Paired axial CT (left) and PSMA PET (right), 18F tracer. Acquired on Siemens Biograph mCT Flow 20. Slice 373 of 435. PET matrix 200×200, 4.1 mm in-plane voxel size.
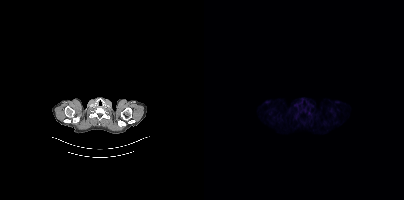
This slice has no annotated PSMA-avid lesion.